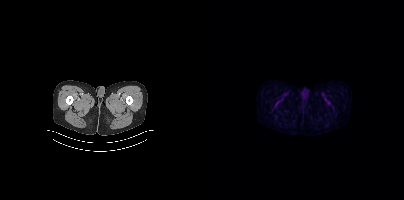
Findings: This slice has no annotated PSMA-avid lesion.
- Left: CT. Right: PSMA PET, same axial level, [18F]PSMA-1007 tracer